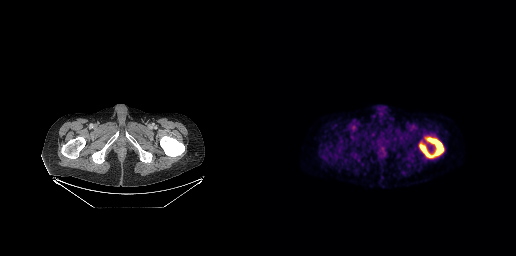
Technique: Left: CT. Right: PSMA PET, same axial level, [18F]PSMA-1007 tracer.
Findings: Coordinates are pixels of the whole 516×256 image, on the PET (right) panel. PSMA-avid tumor lesion bounding box (x1, y1, x2, y2): x1=419 y1=137 x2=443 y2=157.